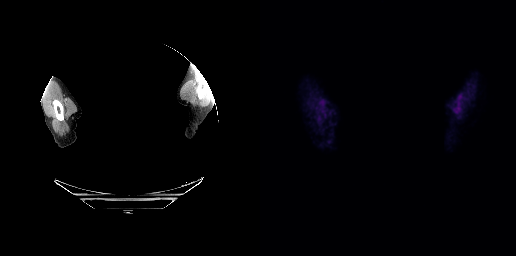
{"modality":"PSMA PET/CT","view":"axial","tracer":"18F-PSMA","image_size":[516,256],"boxes_on":"pet_panel","coord_format":"x0,y0,x1,y1","psma_avid_lesions":false,"deidentification":"head region blanked (face removed)"}